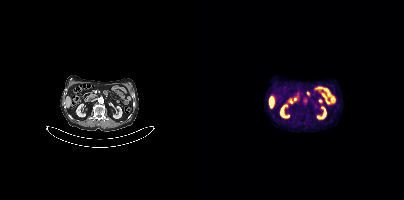
Two-panel axial: CT | PSMA PET, [18F]PSMA-1007 tracer. Acquired on Siemens Biograph mCT Flow 20. Slice position z = -1394 mm. PET matrix 200×200, 4.1 mm in-plane voxel size. Negative for PSMA-avid disease on this slice.